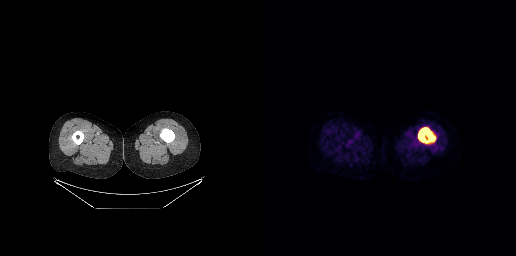
{"modality":"PSMA PET/CT","view":"axial","tracer":"[18F]PSMA-1007","image_size":[516,256],"boxes_on":"pet_panel","coord_format":"x0,y0,x1,y1","lesion_bboxes":[[418,127,435,142]]}